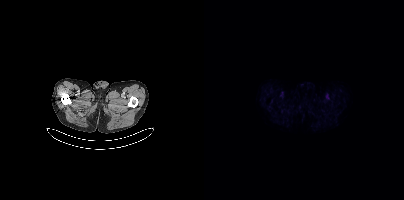
No tumor lesions annotated on this slice.